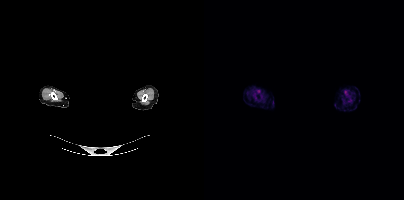
- Two-panel axial: CT | PSMA PET, [18F]PSMA-1007 tracer
- facial anatomy redacted by setting a rectangular region of the head to black
Findings: No tumor lesions annotated on this slice.